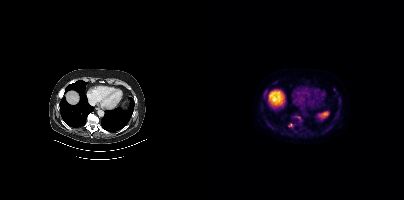
Coordinates are pixels of the whole 404×200 image, on the PET (right) panel. (showing 2 of 3 foci) Small PSMA-avid foci (2 to 4 PET voxels across) near (center x, center y): (290, 125) / (298, 117).
modality: PSMA PET/CT | tracer: [18F]PSMA-1007 | view: axial | PET matrix: 200×200